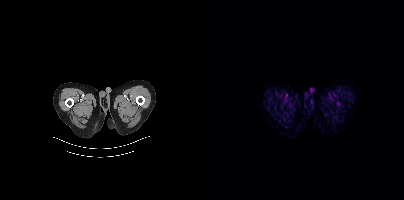
Two-panel axial: CT | PSMA PET, 18F tracer. Slice position z = -1616 mm. This slice has no annotated PSMA-avid lesion.